modality: PSMA PET/CT | tracer: 18F | view: axial
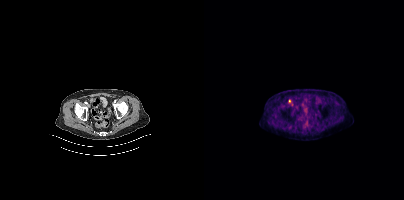
Coordinates are pixels of the whole 404×200 image, on the PET (right) panel. Small PSMA-avid focus (2 to 4 PET voxels across) near (center x, center y): (289, 101).